- Two-panel axial: CT | PSMA PET, 18F tracer
- acquired on Siemens Biograph 64-4R TruePoint
- slice position z = -1436 mm
- PET matrix 168×168, 4.1 mm in-plane voxel size
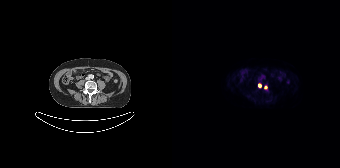
Findings: Coordinates are pixels of the whole 340×168 image, on the PET (right) panel. Small PSMA-avid foci (2 to 4 PET voxels across) near (center x, center y): (259, 85) | (265, 87).